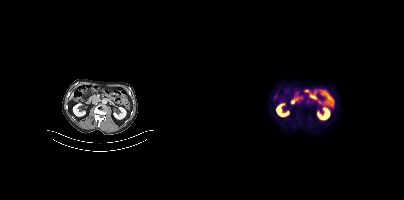
- Left: CT. Right: PSMA PET, same axial level, 18F-PSMA tracer
Findings: No PSMA-avid tumor lesions on this slice.